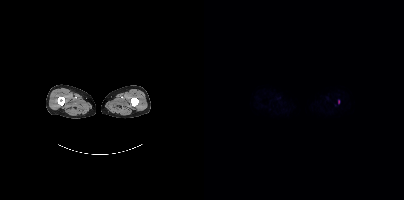
Coordinates are pixels of the whole 404×200 image, on the PET (right) panel. Small PSMA-avid focus (2 to 4 PET voxels across) near (center x, center y): (338, 101).